Left: CT. Right: PSMA PET, same axial level, [18F]PSMA-1007 tracer. Slice position z = -160 mm.
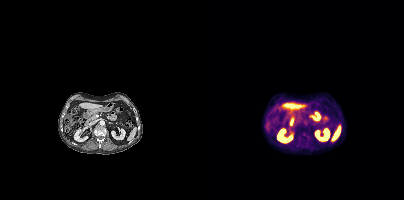
No tumor lesions annotated on this slice.